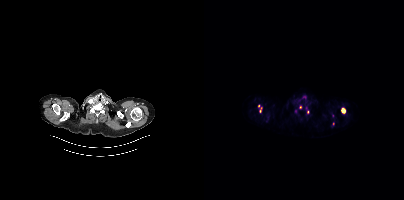
Coordinates are pixels of the whole 404×200 image, on the PET (right) panel. (showing 5 of 6 foci) PSMA-avid tumor lesion bounding boxes (x1, y1, x2, y2): x1=341 y1=108 x2=345 y2=113 / x1=259 y1=107 x2=262 y2=112. Small PSMA-avid foci (2 to 4 PET voxels across) near (center x, center y): (258, 106) / (300, 107) / (307, 112).